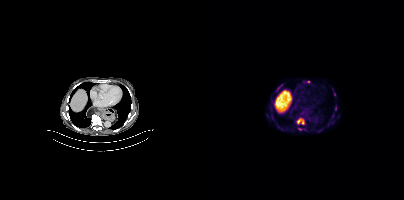
Left: CT. Right: PSMA PET, same axial level, 18F tracer. Acquired on Siemens Biograph mCT Flow 20. Coordinates are pixels of the whole 404×200 image, on the PET (right) panel. PSMA-avid tumor lesion bounding boxes (x1, y1, x2, y2): x1=296 y1=117 x2=305 y2=124 / x1=276 y1=85 x2=281 y2=91. Small PSMA-avid foci (2 to 4 PET voxels across) near (center x, center y): (299, 129) / (335, 108) / (308, 81) / (334, 94).